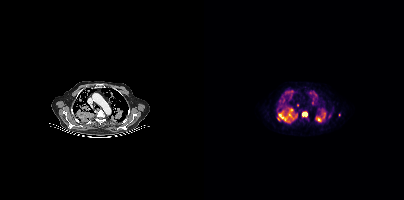
Findings: Coordinates are pixels of the whole 404×200 image, on the PET (right) panel. (showing 7 of 12 foci) PSMA-avid tumor lesion bounding boxes (x1, y1, x2, y2): x1=277 y1=108 x2=293 y2=121; x1=316 y1=108 x2=325 y2=121; x1=285 y1=90 x2=293 y2=96; x1=302 y1=112 x2=307 y2=116. Small PSMA-avid foci (2 to 4 PET voxels across) near (center x, center y): (316, 94); (311, 92); (283, 100).
Technique: Paired axial CT (left) and PSMA PET (right), 18F-PSMA tracer. slice 762 of 963.